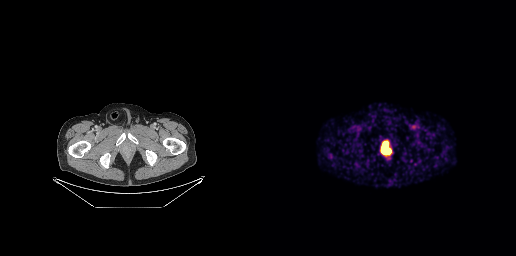
Coordinates are pixels of the whole 516×256 image, on the PET (right) panel. PSMA-avid tumor lesion bounding box (x1, y1, x2, y2): x1=381 y1=141 x2=391 y2=154.